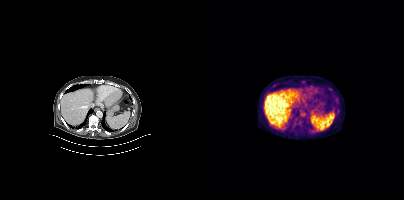
Technique: Two-panel axial: CT | PSMA PET, 18F-PSMA tracer.
Findings: No tumor lesions annotated on this slice.